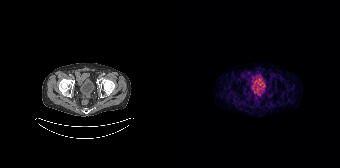
No PSMA-avid tumor lesions on this slice.